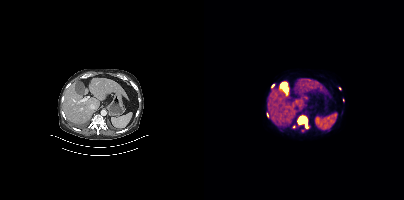
modality: PSMA PET/CT | tracer: 18F | view: axial
Coordinates are pixels of the whole 404×200 image, on the PET (right) panel. (showing 5 of 6 foci) PSMA-avid tumor lesion bounding box (x0, y0)-(x1, y1): (297, 115)-(308, 128). Small PSMA-avid foci (2 to 4 PET voxels across) near (center x, center y): (272, 85) | (267, 114) | (340, 88) | (293, 126).